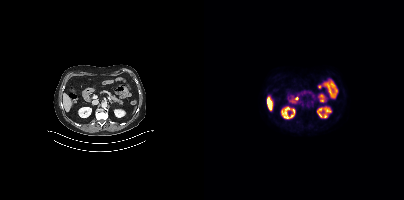
{"modality":"PSMA PET/CT","view":"axial","tracer":"[18F]PSMA-1007","image_size":[404,200],"boxes_on":"pet_panel","coord_format":"x0,y0,x1,y1","psma_avid_lesions":false}